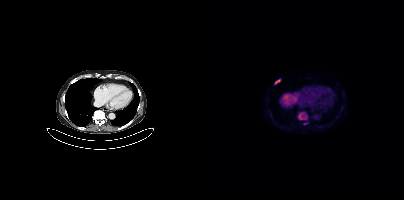
Paired axial CT (left) and PSMA PET (right), 18F-PSMA tracer. Acquired on Siemens Biograph mCT Flow 20. Coordinates are pixels of the whole 404×200 image, on the PET (right) panel. (showing 3 of 4 foci) PSMA-avid tumor lesion bounding boxes (x0,y0,x1,y1): [275,79,280,84]; [299,113,302,119]. Small PSMA-avid focus (2 to 4 PET voxels across) near (center x, center y): (304, 118).